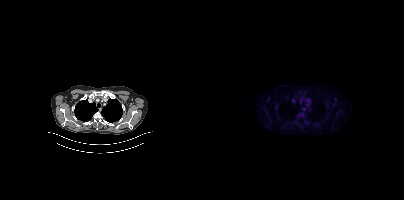
{"modality":"PSMA PET/CT","view":"axial","tracer":"[18F]PSMA-1007","image_size":[404,200],"boxes_on":"pet_panel","coord_format":"x0,y0,x1,y1","psma_avid_lesions":false}